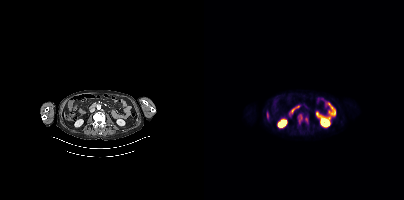
Two-panel axial: CT | PSMA PET, 18F tracer. Slice 183 of 415. PET matrix 200×200, 4.1 mm in-plane voxel size.
Coordinates are pixels of the whole 404×200 image, on the PET (right) panel. PSMA-avid tumor lesion bounding boxes:
| # | x0 | y0 | x1 | y1 |
|---|---|---|---|---|
| 1 | 298 | 114 | 302 | 123 |
| 2 | 305 | 117 | 307 | 122 |